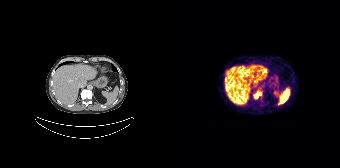
{"image_size":[340,168],"boxes_on":"pet_panel","coord_format":"x0,y0,x1,y1","lesion_bboxes":[[254,92,261,98]],"modality":"PSMA PET/CT","view":"axial","tracer":"[68Ga]Ga-PSMA-11"}